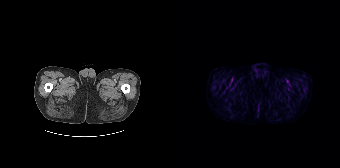
No PSMA-avid tumor lesions on this slice.